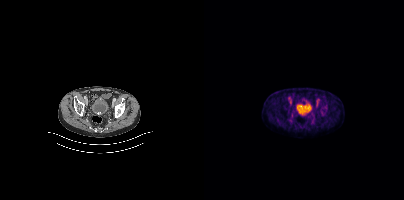
{"modality":"PSMA PET/CT","view":"axial","tracer":"18F-PSMA","image_size":[404,200],"boxes_on":"pet_panel","coord_format":"x0,y0,x1,y1","psma_avid_lesions":false}